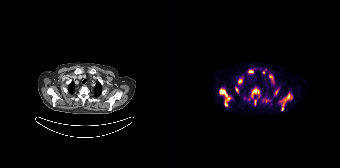
{"image_size":[340,168],"boxes_on":"pet_panel","coord_format":"x0,y0,x1,y1","partial":true,"lesion_bboxes":[[219,88,231,106],[279,93,292,110],[251,88,259,98],[248,69,253,73],[235,86,238,92],[275,89,278,95],[254,100,256,104]],"small_foci_centers":[[240,79],[266,100],[270,76],[263,72]],"modality":"PSMA PET/CT","view":"axial","tracer":"18F-PSMA"}